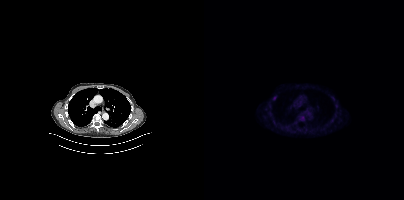
{"modality":"PSMA PET/CT","view":"axial","tracer":"[18F]PSMA-1007","image_size":[404,200],"boxes_on":"pet_panel","coord_format":"x0,y0,x1,y1","lesion_bboxes":[],"small_foci_centers":[[274,98]]}